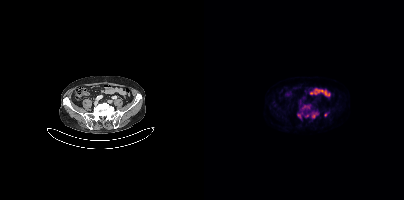
{"modality":"PSMA PET/CT","view":"axial","tracer":"[18F]PSMA-1007","image_size":[404,200],"boxes_on":"pet_panel","coord_format":"x0,y0,x1,y1","lesion_bboxes":[[312,113,317,117],[302,105,309,108]],"small_foci_centers":[[325,114],[299,115],[307,115]]}